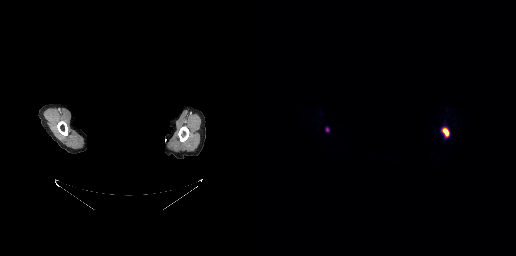
Face de-identified by blanking a block of the head.
Coordinates are pixels of the whole 516×256 image, on the PET (right) panel. PSMA-avid tumor lesion bounding box (x1, y1, x2, y2): x1=443 y1=129 x2=448 y2=135. Small PSMA-avid focus (2 to 4 PET voxels across) near (center x, center y): (327, 129).